Two-panel axial: CT | PSMA PET, [18F]PSMA-1007 tracer. Slice position z = -104 mm.
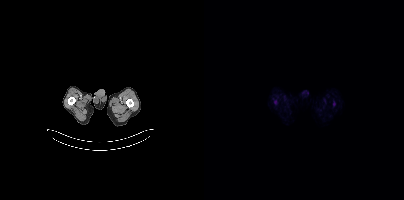
No PSMA-avid tumor lesions on this slice.